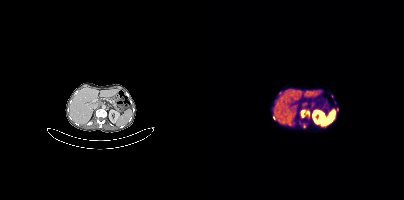
{"modality":"PSMA PET/CT","view":"axial","tracer":"68Ga-PSMA","image_size":[404,200],"boxes_on":"pet_panel","coord_format":"x0,y0,x1,y1","partial":true,"lesion_bboxes":[[301,109,309,117]],"small_foci_centers":[[274,117],[304,126],[280,93],[337,109]]}